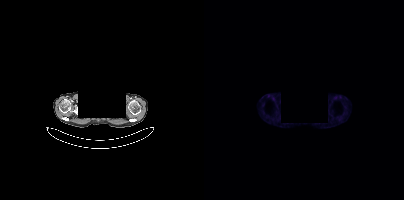
{"image_size":[404,200],"boxes_on":"pet_panel","coord_format":"x0,y0,x1,y1","psma_avid_lesions":false,"redaction":"face masked with black rectangle","modality":"PSMA PET/CT","view":"axial","tracer":"[18F]PSMA-1007"}